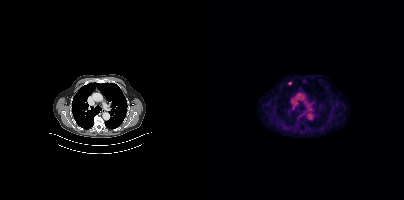
Technique: Two-panel axial: CT | PSMA PET, 18F tracer. slice 294 of 401. PET matrix 200×200, 4.1 mm in-plane voxel size.
Findings: Coordinates are pixels of the whole 404×200 image, on the PET (right) panel. Small PSMA-avid focus (2 to 4 PET voxels across) near (center x, center y): (289, 83).